modality: PSMA PET/CT | tracer: [18F]PSMA-1007 | view: axial | PET matrix: 200×200
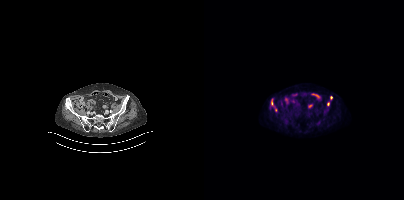
Coordinates are pixels of the whole 404×200 image, on the PET (right) panel. PSMA-avid tumor lesion bounding boxes (x0,y0,x1,y1): [271,98,277,111]; [327,102,329,106]. Small PSMA-avid focus (2 to 4 PET voxels across) near (center x, center y): (331, 97).